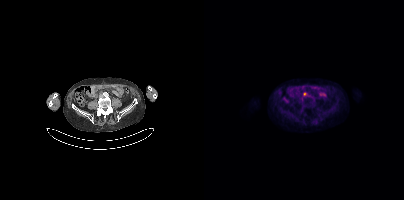
Technique: Left: CT. Right: PSMA PET, same axial level, 18F-PSMA tracer. PET matrix 200×200, 4.1 mm in-plane voxel size.
Findings: Coordinates are pixels of the whole 404×200 image, on the PET (right) panel. PSMA-avid tumor lesion bounding box (x0, y0)-(x1, y1): (303, 92)-(307, 96).